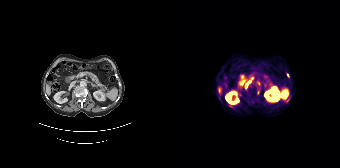
- Two-panel axial: CT | PSMA PET, 68Ga-PSMA tracer
- acquired on Siemens Biograph 64-4R TruePoint
Findings: Coordinates are pixels of the whole 340×168 image, on the PET (right) panel. (showing 2 of 6 foci) PSMA-avid tumor lesion bounding box (x1, y1, x2, y2): x1=245 y1=81 x2=250 y2=87. Small PSMA-avid focus (2 to 4 PET voxels across) near (center x, center y): (287, 75).